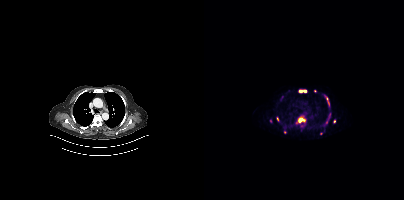
Findings: Coordinates are pixels of the whole 404×200 image, on the PET (right) panel. PSMA-avid tumor lesion bounding boxes (x1, y1, x2, y2): x1=296 y1=118 x2=305 y2=123 | x1=299 y1=90 x2=306 y2=92 | x1=324 y1=95 x2=329 y2=104 | x1=327 y1=114 x2=330 y2=119 | x1=301 y1=123 x2=305 y2=126. Small PSMA-avid foci (2 to 4 PET voxels across) near (center x, center y): (277, 119) | (334, 121) | (326, 122) | (284, 132).
- Left: CT. Right: PSMA PET, same axial level, 68Ga tracer